Two-panel axial: CT | PSMA PET, 68Ga tracer. Acquired on Siemens Biograph mCT Flow 20. Slice position z = -863 mm.
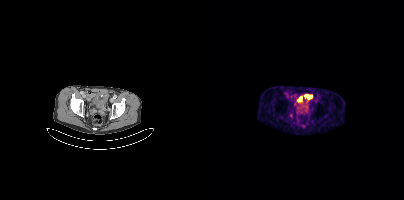
Only PSMA-avid lesion pieces thinner than 2 PET voxels on this slice (not listed).